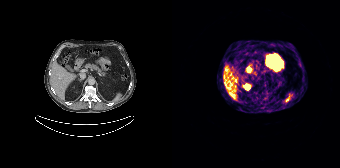
No PSMA-avid tumor lesions on this slice. Left: CT. Right: PSMA PET, same axial level, [68Ga]Ga-PSMA-11 tracer.